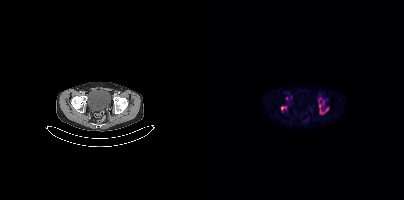
{"modality":"PSMA PET/CT","view":"axial","tracer":"[18F]PSMA-1007","image_size":[404,200],"boxes_on":"pet_panel","coord_format":"x0,y0,x1,y1","lesion_bboxes":[[319,103,328,114],[281,106,286,110],[323,101,324,105]],"small_foci_centers":[[319,99],[286,97]]}